- Paired axial CT (left) and PSMA PET (right), 68Ga-PSMA tracer
- slice position z = -1622 mm
- PET matrix 200×200, 4.1 mm in-plane voxel size
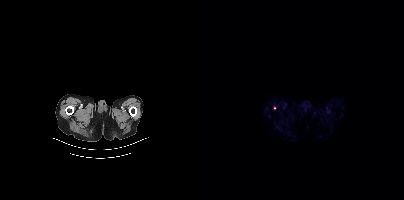
Findings: Coordinates are pixels of the whole 404×200 image, on the PET (right) panel. Small PSMA-avid focus (2 to 4 PET voxels across) near (center x, center y): (274, 107).